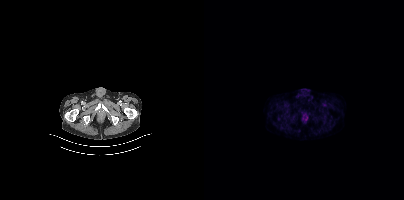
Findings: This slice has no annotated PSMA-avid lesion.
Technique: Two-panel axial: CT | PSMA PET, [18F]PSMA-1007 tracer. acquired on Siemens Biograph mCT Flow 20. slice 39 of 354.